- Two-panel axial: CT | PSMA PET, 18F-PSMA tracer
- acquired on Siemens Biograph mCT Flow 20
- slice position z = 286 mm
- PET matrix 200×200, 4.1 mm in-plane voxel size
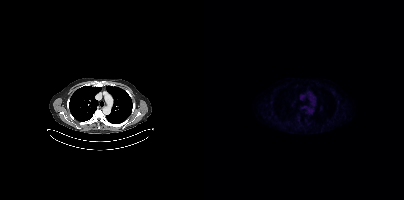
Findings: No PSMA-avid tumor lesions on this slice.